Technique: Two-panel axial: CT | PSMA PET, 18F tracer. slice 122 of 299. PET matrix 256×256, 2.7 mm in-plane voxel size.
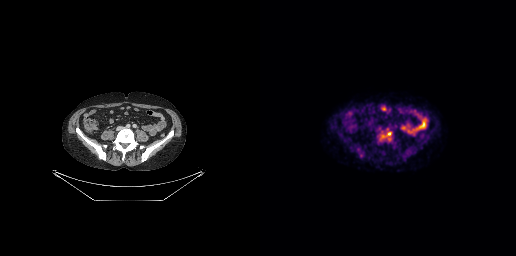
Findings: Coordinates are pixels of the whole 516×256 image, on the PET (right) panel. PSMA-avid tumor lesion bounding box (x0, y0)-(x1, y1): (387, 131)-(391, 136).